Technique: Left: CT. Right: PSMA PET, same axial level, 68Ga-PSMA tracer. acquired on Siemens Biograph 64-4R TruePoint. slice position z = -1462 mm. PET matrix 168×168, 4.1 mm in-plane voxel size.
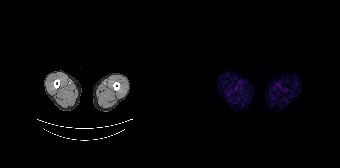
Findings: This slice has no annotated PSMA-avid lesion.